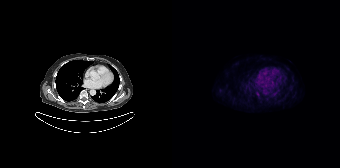
This slice has no annotated PSMA-avid lesion. Left: CT. Right: PSMA PET, same axial level, [18F]PSMA-1007 tracer. Slice 110 of 165. PET matrix 168×168, 4.1 mm in-plane voxel size.